modality: PSMA PET/CT | tracer: 18F | view: axial | PET matrix: 200×200
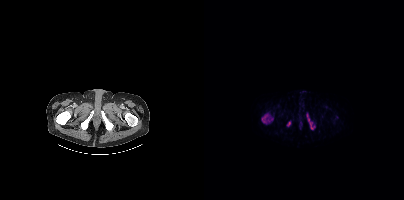
Coordinates are pixels of the whole 404×200 image, on the PET (right) panel. PSMA-avid tumor lesion bounding boxes (x0,y0,x1,y1): [262,114,269,123] [307,114,314,129]. Small PSMA-avid focus (2 to 4 PET voxels across) near (center x, center y): (288, 123).